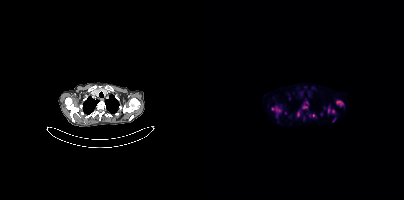
Technique: Paired axial CT (left) and PSMA PET (right), 18F tracer. acquired on Siemens Biograph mCT Flow 20. slice position z = -524 mm. PET matrix 200×200, 4.1 mm in-plane voxel size.
Findings: Coordinates are pixels of the whole 404×200 image, on the PET (right) panel. (showing 8 of 10 foci) PSMA-avid tumor lesion bounding boxes (x0,y0,x1,y1): [271,106,281,115]; [336,100,343,106]; [328,106,334,113]; [302,106,307,108]; [297,111,299,116]. Small PSMA-avid foci (2 to 4 PET voxels across) near (center x, center y): (313, 115); (334, 119); (309, 115).